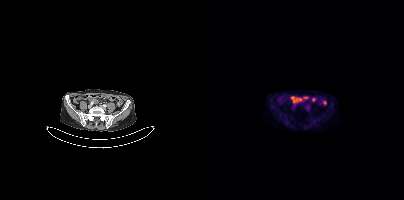
No PSMA-avid tumor lesions on this slice.